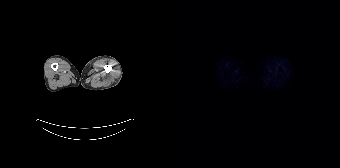
Negative for PSMA-avid disease on this slice.